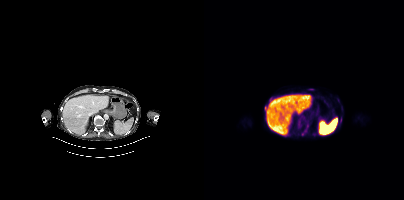
modality: PSMA PET/CT | tracer: 18F-PSMA | view: axial
Coordinates are pixels of the whole 404×200 image, on the PET (right) panel. (showing 6 of 7 foci) PSMA-avid tumor lesion bounding boxes (x0, y0)-(x1, y1): (307, 88)-(314, 90); (297, 121)-(301, 125); (304, 124)-(308, 131); (265, 106)-(267, 112); (340, 117)-(342, 123). Small PSMA-avid focus (2 to 4 PET voxels across) near (center x, center y): (302, 134).